Two-panel axial: CT | PSMA PET, 18F-PSMA tracer. Acquired on Siemens Biograph mCT Flow 20. Slice 212 of 403.
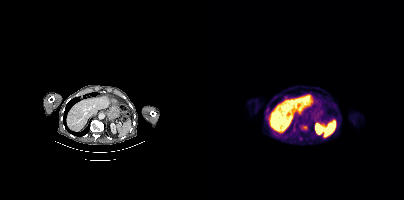
Coordinates are pixels of the whole 404×200 image, on the PET (right) panel. PSMA-avid tumor lesion bounding boxes:
| # | x0 | y0 | x1 | y1 |
|---|---|---|---|---|
| 1 | 301 | 125 | 306 | 129 |
| 2 | 298 | 136 | 302 | 140 |